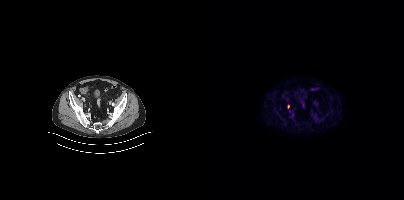
Technique: Left: CT. Right: PSMA PET, same axial level, 18F-PSMA tracer.
Findings: Coordinates are pixels of the whole 404×200 image, on the PET (right) panel. Small PSMA-avid focus (2 to 4 PET voxels across) near (center x, center y): (288, 106).